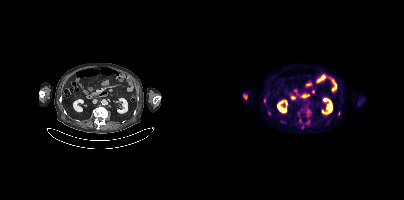
{"modality":"PSMA PET/CT","view":"axial","tracer":"18F","image_size":[404,200],"boxes_on":"pet_panel","coord_format":"x0,y0,x1,y1","partial":true,"lesion_bboxes":[[280,120,285,123],[264,98,265,102]],"small_foci_centers":[[302,127],[269,113]]}